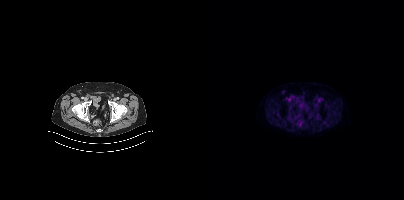
No tumor lesions annotated on this slice.